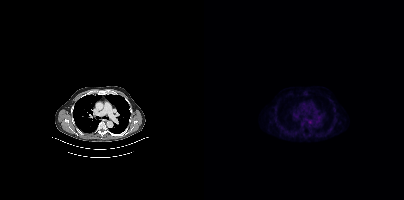
{"image_size":[404,200],"boxes_on":"pet_panel","coord_format":"x0,y0,x1,y1","psma_avid_lesions":false,"modality":"PSMA PET/CT","view":"axial","tracer":"18F"}